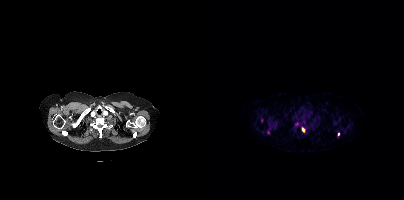
{"modality":"PSMA PET/CT","view":"axial","tracer":"[68Ga]Ga-PSMA-11","image_size":[404,200],"boxes_on":"pet_panel","coord_format":"x0,y0,x1,y1","partial":true,"lesion_bboxes":[[302,127,304,132]],"small_foci_centers":[[338,133]]}